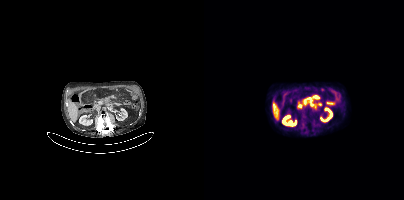
Coordinates are pixels of the whole 404×200 image, on the PET (right) panel. PSMA-avid tumor lesion bounding box (x1, y1, x2, y2): x1=303 y1=95 x2=319 y2=104. Left: CT. Right: PSMA PET, same axial level, 18F tracer. Slice position z = -1300 mm. PET matrix 200×200, 4.1 mm in-plane voxel size.